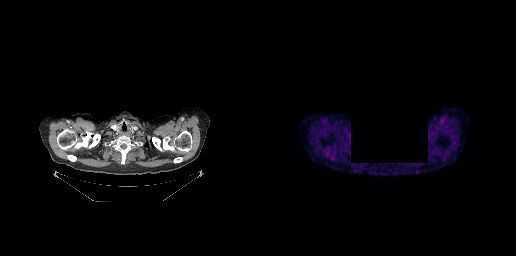
This slice has no annotated PSMA-avid lesion. Two-panel axial: CT | PSMA PET, [18F]PSMA-1007 tracer. A region was redacted for de-identification by setting it to black.